- Left: CT. Right: PSMA PET, same axial level, [18F]PSMA-1007 tracer
- acquired on Siemens Biograph mCT Flow 20
- slice 91 of 419
- PET matrix 200×200, 4.1 mm in-plane voxel size
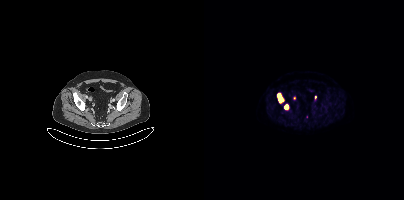
Findings: Coordinates are pixels of the whole 404×200 image, on the PET (right) panel. (showing 2 of 3 foci) PSMA-avid tumor lesion bounding boxes (x0, y0)-(x1, y1): (277, 93)-(283, 102); (284, 105)-(288, 108).